Left: CT. Right: PSMA PET, same axial level, 18F tracer. Acquired on Siemens Biograph mCT Flow 20. Slice 138 of 409.
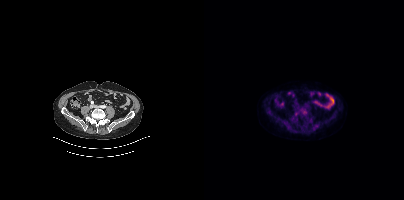
Coordinates are pixels of the whole 404×200 image, on the PET (right) panel. PSMA-avid tumor lesion bounding box (x1, y1, x2, y2): x1=301 y1=111 x2=305 y2=114.